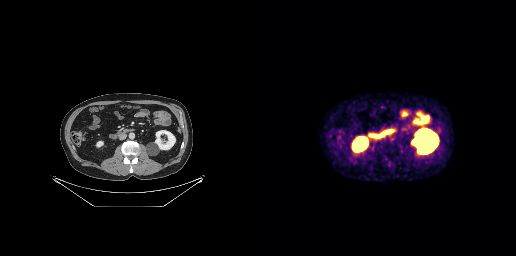
Two-panel axial: CT | PSMA PET, 68Ga tracer. Acquired on GE Discovery 690. No tumor lesions annotated on this slice.